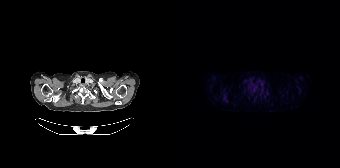
Paired axial CT (left) and PSMA PET (right), 18F-PSMA tracer. Acquired on Siemens Biograph 64-4R TruePoint. PET matrix 168×168, 4.1 mm in-plane voxel size. No tumor lesions annotated on this slice.